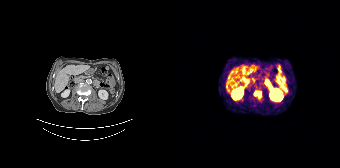
Paired axial CT (left) and PSMA PET (right), [68Ga]Ga-PSMA-11 tracer. Coordinates are pixels of the whole 340×168 image, on the PET (right) panel. PSMA-avid tumor lesion bounding box (x1, y1, x2, y2): x1=254 y1=90 x2=261 y2=97.